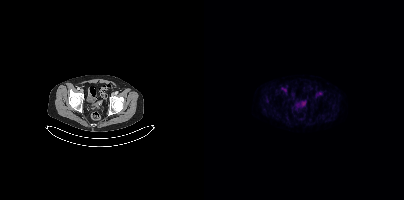
{"modality":"PSMA PET/CT","view":"axial","tracer":"18F-PSMA","image_size":[404,200],"boxes_on":"pet_panel","coord_format":"x0,y0,x1,y1","lesion_bboxes":[],"small_foci_centers":[[304,103]]}